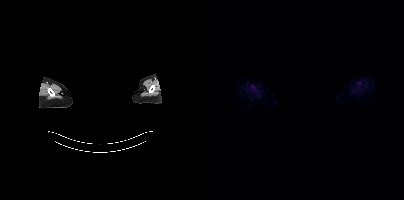
Negative for PSMA-avid disease on this slice.
deidentification: head region blacked out before release | modality: PSMA PET/CT | tracer: 18F-PSMA | view: axial | PET matrix: 200×200